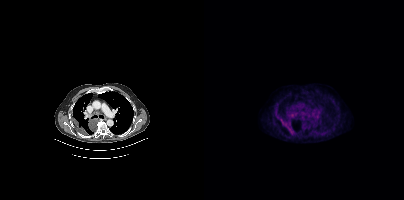
Coordinates are pixels of the whole 404×200 image, on the PET (right) panel. PSMA-avid tumor lesion bounding boxes (x1, y1, x2, y2): x1=280 y1=119 x2=293 y2=133 | x1=290 y1=112 x2=297 y2=117.